modality: PSMA PET/CT | tracer: 18F-PSMA | view: axial
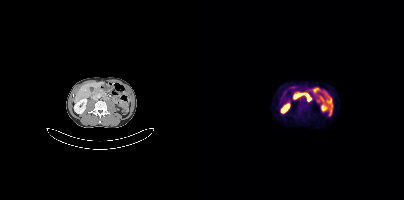
Coordinates are pixels of the whole 404×200 image, on the PET (right) panel. PSMA-avid tumor lesion bounding box (x0, y0)-(x1, y1): (299, 105)-(303, 110).